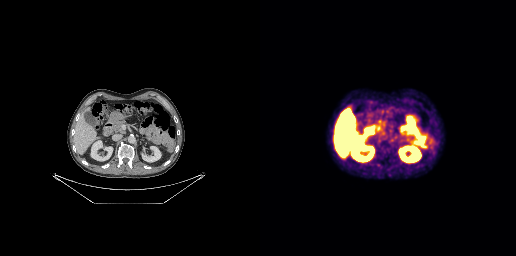
{"modality":"PSMA PET/CT","view":"axial","tracer":"18F","image_size":[516,256],"boxes_on":"pet_panel","coord_format":"x0,y0,x1,y1","psma_avid_lesions":false}